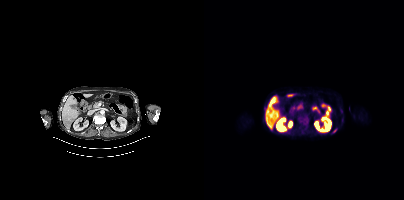
Findings: Coordinates are pixels of the whole 404×200 image, on the PET (right) panel. Small PSMA-avid focus (2 to 4 PET voxels across) near (center x, center y): (334, 130).
Technique: Left: CT. Right: PSMA PET, same axial level, [18F]PSMA-1007 tracer.